Technique: Two-panel axial: CT | PSMA PET, 18F-PSMA tracer. slice position z = -782 mm. PET matrix 200×200, 4.1 mm in-plane voxel size.
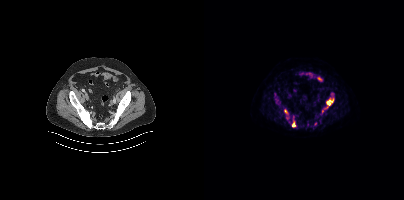
Findings: Coordinates are pixels of the whole 404×200 image, on the PET (right) panel. (showing 3 of 4 foci) PSMA-avid tumor lesion bounding boxes (x0,y0,x1,y1): [327,98,334,105], [284,109,287,113], [292,122,295,126].